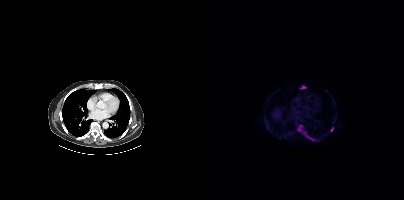
Coordinates are pixels of the whole 404×200 image, on the PET (right) panel. (showing 3 of 4 foci) PSMA-avid tumor lesion bounding boxes (x0, y0)-(x1, y1): (298, 125)-(314, 140) | (300, 86)-(306, 88). Small PSMA-avid focus (2 to 4 PET voxels across) near (center x, center y): (332, 128).